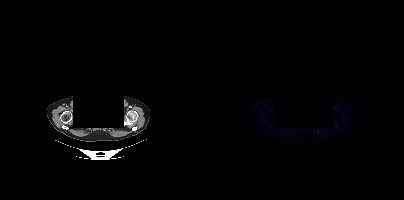
Left: CT. Right: PSMA PET, same axial level, [18F]PSMA-1007 tracer. Slice 331 of 383. Facial anatomy redacted by setting a rectangular region of the head to black. This slice has no annotated PSMA-avid lesion.